modality: PSMA PET/CT | tracer: [18F]PSMA-1007 | view: axial
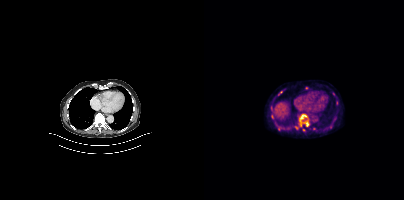
Coordinates are pixels of the whole 404×200 image, on the PET (right) panel. (showing 6 of 7 foci) PSMA-avid tumor lesion bounding boxes (x1, y1, x2, y2): x1=299 y1=114 x2=307 y2=126 | x1=303 y1=121 x2=308 y2=126. Small PSMA-avid foci (2 to 4 PET voxels across) near (center x, center y): (272, 116) | (336, 102) | (281, 91) | (271, 108).